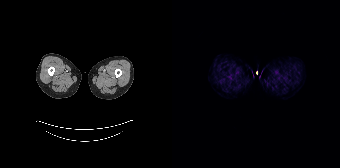
{"image_size":[340,168],"boxes_on":"pet_panel","coord_format":"x0,y0,x1,y1","psma_avid_lesions":false,"modality":"PSMA PET/CT","view":"axial","tracer":"[68Ga]Ga-PSMA-11"}